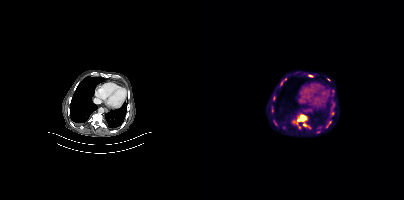
Coordinates are pixels of the whole 404×200 image, on the PET (right) panel. (showing 2 of 3 foci) PSMA-avid tumor lesion bounding box (x0,y0,x1,y1): [293,114,307,126]. Small PSMA-avid focus (2 to 4 PET voxels across) near (center x, center y): (333, 112).
modality: PSMA PET/CT | tracer: [18F]PSMA-1007 | view: axial | PET matrix: 200×200